Left: CT. Right: PSMA PET, same axial level, 18F-PSMA tracer. PET matrix 200×200, 4.1 mm in-plane voxel size.
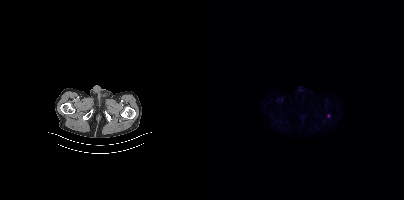
Coordinates are pixels of the whole 404×200 image, on the PET (right) panel. Small PSMA-avid focus (2 to 4 PET voxels across) near (center x, center y): (328, 115).